Two-panel axial: CT | PSMA PET, 18F tracer. PET matrix 200×200, 4.1 mm in-plane voxel size. Any black rectangle over the head is a privacy mask, not anatomy.
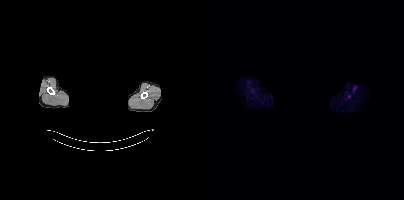
Coordinates are pixels of the whole 404×200 image, on the PET (right) panel. Small PSMA-avid focus (2 to 4 PET voxels across) near (center x, center y): (349, 96).